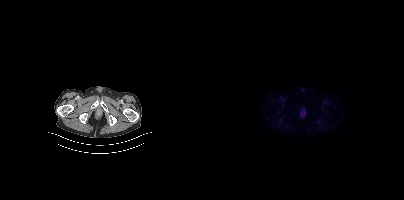
Findings: This slice has no annotated PSMA-avid lesion.
- Left: CT. Right: PSMA PET, same axial level, 18F-PSMA tracer
- acquired on Siemens Biograph mCT Flow 20
- slice 52 of 421